Two-panel axial: CT | PSMA PET, 18F tracer. PET matrix 200×200, 4.1 mm in-plane voxel size.
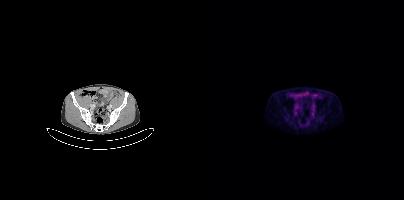
Coordinates are pixels of the whole 404×200 image, on the PET (right) panel. PSMA-avid tumor lesion bounding box (x0, y0)-(x1, y1): (294, 106)-(298, 110). Small PSMA-avid focus (2 to 4 PET voxels across) near (center x, center y): (312, 109).